Technique: Paired axial CT (left) and PSMA PET (right), 18F tracer. acquired on Siemens Biograph mCT Flow 20. slice position z = -1522 mm. PET matrix 200×200, 4.1 mm in-plane voxel size.
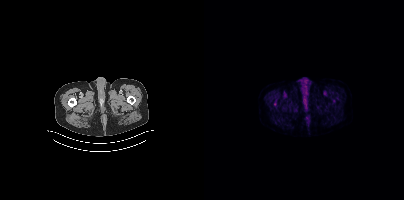
Findings: Only PSMA-avid lesion pieces thinner than 2 PET voxels on this slice (not listed).